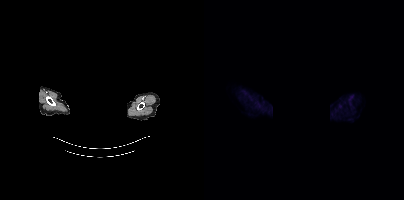
No PSMA-avid tumor lesions on this slice.
The face region was removed for patient privacy by blanking a rectangle over the head.